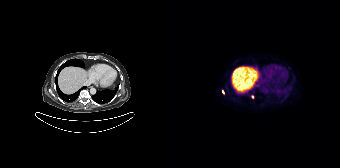
Coordinates are pixels of the whole 340×168 image, on the PET (right) panel. PSMA-avid tumor lesion bounding boxes:
| # | x0 | y0 | x1 | y1 |
|---|---|---|---|---|
| 1 | 222 | 90 | 224 | 94 |
Small PSMA-avid focus (2 to 4 PET voxels across) near (center x, center y): (252, 96).
Left: CT. Right: PSMA PET, same axial level, 18F tracer. Acquired on Siemens Biograph 64-4R TruePoint.